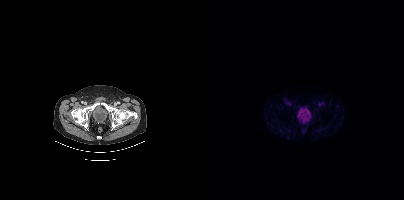
No tumor lesions annotated on this slice.